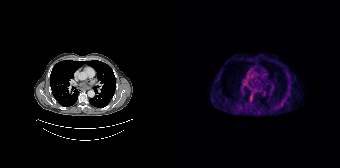
{"modality":"PSMA PET/CT","view":"axial","tracer":"68Ga-PSMA","image_size":[340,168],"boxes_on":"pet_panel","coord_format":"x0,y0,x1,y1","psma_avid_lesions":false}